Technique: Two-panel axial: CT | PSMA PET, 68Ga-PSMA tracer. acquired on Siemens Biograph mCT Flow 20. slice 332 of 444.
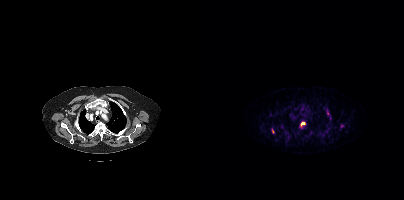
Findings: Coordinates are pixels of the whole 404×200 image, on the PET (right) panel. (showing 4 of 6 foci) PSMA-avid tumor lesion bounding box (x0,y0,x1,y1): [299,122,306,128]. Small PSMA-avid foci (2 to 4 PET voxels across) near (center x, center y): (327, 112) (342, 126) (273, 130).